Technique: Left: CT. Right: PSMA PET, same axial level, 68Ga-PSMA tracer. acquired on Siemens Biograph 64-4R TruePoint. slice 7 of 195.
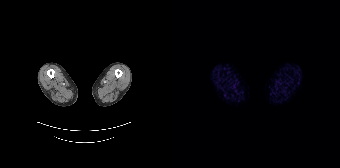
Findings: No PSMA-avid tumor lesions on this slice.